modality: PSMA PET/CT | tracer: 68Ga-PSMA | view: axial
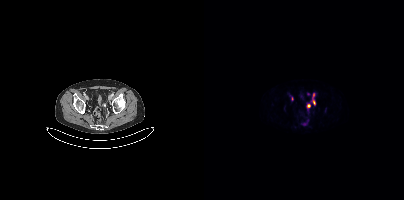
Coordinates are pixels of the whole 404×200 image, on the PET (right) panel. PSMA-avid tumor lesion bounding box (x0,y0,x1,y1): [313,100,315,104]. Small PSMA-avid foci (2 to 4 PET voxels across) near (center x, center y): (308, 94) (313, 94) (309, 105) (304, 124) (292, 98).